Left: CT. Right: PSMA PET, same axial level, 18F tracer. Slice 2 of 165. PET matrix 168×168, 4.1 mm in-plane voxel size.
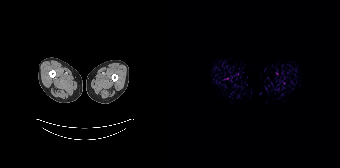
Negative for PSMA-avid disease on this slice.